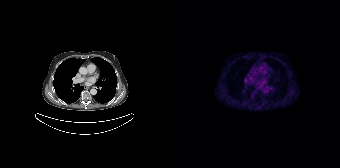
modality: PSMA PET/CT | tracer: 68Ga | view: axial | PET matrix: 168×168
No PSMA-avid tumor lesions on this slice.